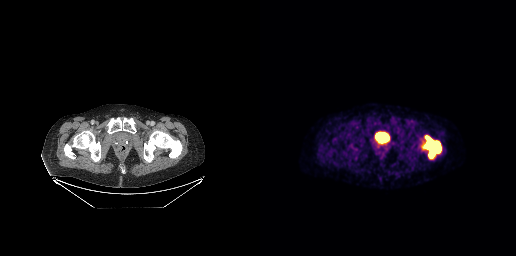
{"modality":"PSMA PET/CT","view":"axial","tracer":"18F","image_size":[516,256],"boxes_on":"pet_panel","coord_format":"x0,y0,x1,y1","lesion_bboxes":[[422,135,441,158]]}